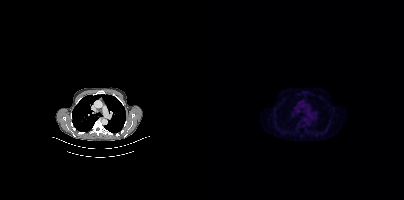
Negative for PSMA-avid disease on this slice.